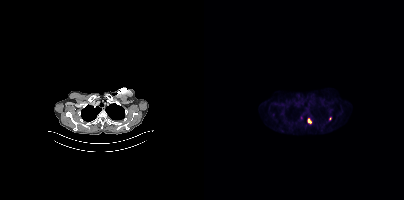
- Paired axial CT (left) and PSMA PET (right), 18F tracer
- slice position z = 476 mm
- PET matrix 200×200, 4.1 mm in-plane voxel size
Findings: Coordinates are pixels of the whole 404×200 image, on the PET (right) panel. (showing 3 of 4 foci) PSMA-avid tumor lesion bounding box (x1, y1, x2, y2): x1=308 y1=119 x2=311 y2=123. Small PSMA-avid foci (2 to 4 PET voxels across) near (center x, center y): (301, 117) | (330, 118).